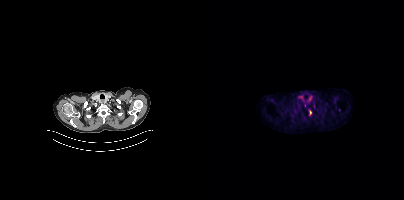
{"modality":"PSMA PET/CT","view":"axial","tracer":"18F","image_size":[404,200],"boxes_on":"pet_panel","coord_format":"x0,y0,x1,y1","lesion_bboxes":[[309,110,311,115]]}